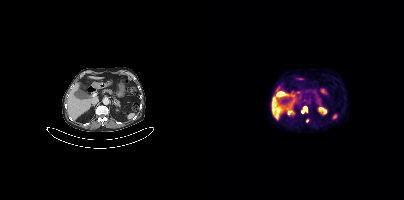
Coordinates are pixels of the whole 404×200 image, on the PET (right) panel. PSMA-avid tumor lesion bounding box (x0,y0,x1,y1): [301,106,307,113]. Small PSMA-avid focus (2 to 4 PET voxels across) near (center x, center y): (307, 120).
modality: PSMA PET/CT | tracer: 18F-PSMA | view: axial